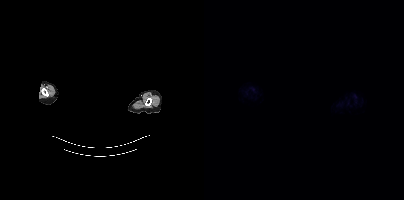
Findings: No PSMA-avid tumor lesions on this slice.
Technique: Paired axial CT (left) and PSMA PET (right), 18F tracer. acquired on Siemens Biograph mCT Flow 20. PET matrix 200×200, 4.1 mm in-plane voxel size.
Note: Any black rectangle over the head is a privacy mask, not anatomy.